Left: CT. Right: PSMA PET, same axial level, 18F-PSMA tracer. PET matrix 200×200, 4.1 mm in-plane voxel size.
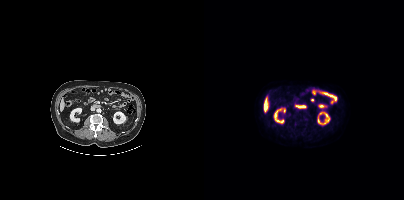
This slice has no annotated PSMA-avid lesion.